- Two-panel axial: CT | PSMA PET, 18F tracer
- PET matrix 200×200, 4.1 mm in-plane voxel size
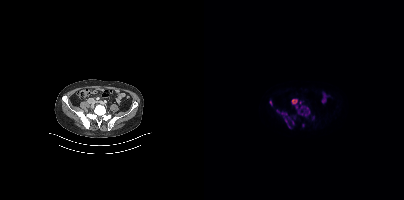
Findings: Coordinates are pixels of the whole 404×200 image, on the PET (right) panel. PSMA-avid tumor lesion bounding boxes (x1, y1, x2, y2): x1=297 y1=105 x2=310 y2=116 / x1=285 y1=115 x2=295 y2=128 / x1=276 y1=109 x2=287 y2=117 / x1=291 y1=99 x2=297 y2=104 / x1=311 y1=115 x2=314 y2=119 / x1=302 y1=123 x2=304 y2=127 / x1=269 y1=101 x2=272 y2=105.